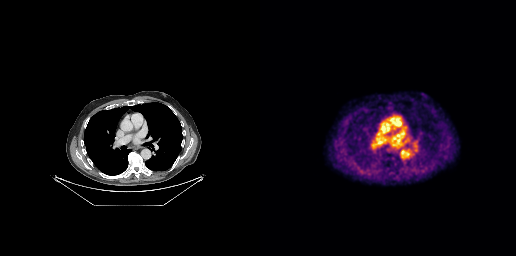
No PSMA-avid tumor lesions on this slice.